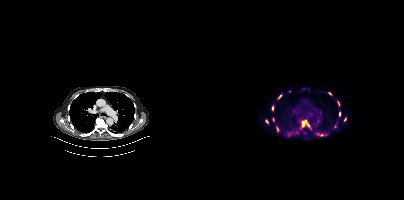
Coordinates are pixels of the whole 404×200 image, on the PET (right) panel. (showing 11 of 12 foci) PSMA-avid tumor lesion bounding boxes (x1, y1, x2, y2): x1=301 y1=120 x2=311 y2=129; x1=337 y1=101 x2=340 y2=106; x1=339 y1=111 x2=340 y2=116; x1=328 y1=92 x2=332 y2=95; x1=278 y1=95 x2=281 y2=99; x1=272 y1=106 x2=273 y2=110; x1=276 y1=127 x2=278 y2=131. Small PSMA-avid foci (2 to 4 PET voxels across) near (center x, center y): (266, 121); (273, 119); (289, 91); (344, 119).